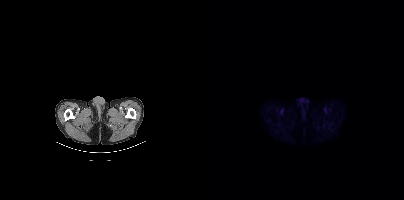
Left: CT. Right: PSMA PET, same axial level, [18F]PSMA-1007 tracer. Slice position z = -493 mm. No PSMA-avid tumor lesions on this slice.